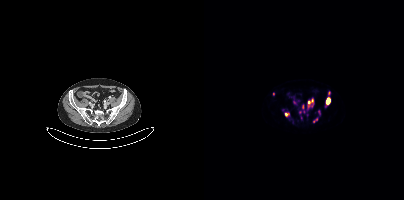
{"modality":"PSMA PET/CT","view":"axial","tracer":"68Ga-PSMA","image_size":[404,200],"boxes_on":"pet_panel","coord_format":"x0,y0,x1,y1","partial":true,"lesion_bboxes":[[307,101,313,110],[326,98,330,105],[318,110,320,114]],"small_foci_centers":[[287,114],[329,93],[273,94],[302,106]]}